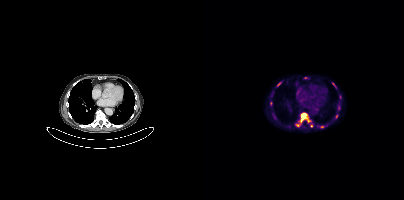
Coordinates are pixels of the whole 404×200 image, on the PET (right) panel. (showing 8 of 9 foci) PSMA-avid tumor lesion bounding box (x0,y0,x1,y1): [300,113,311,122]. Small PSMA-avid foci (2 to 4 PET voxels across) near (center x, center y): (297, 125); (333, 84); (311, 125); (322, 126); (280, 82); (336, 116); (305, 77). Two-panel axial: CT | PSMA PET, 18F tracer. Acquired on Siemens Biograph mCT Flow 20.